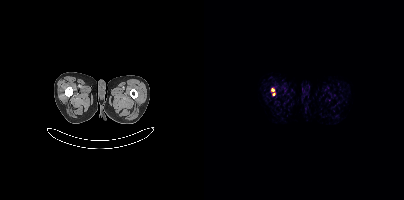
{"modality":"PSMA PET/CT","view":"axial","tracer":"18F","image_size":[404,200],"boxes_on":"pet_panel","coord_format":"x0,y0,x1,y1","lesion_bboxes":[],"small_foci_centers":[[272,89],[273,93]]}